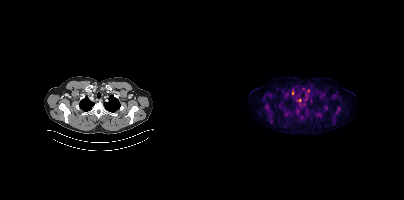
{"modality":"PSMA PET/CT","view":"axial","tracer":"18F-PSMA","image_size":[404,200],"boxes_on":"pet_panel","coord_format":"x0,y0,x1,y1","partial":true,"lesion_bboxes":[],"small_foci_centers":[[300,99],[308,90]]}